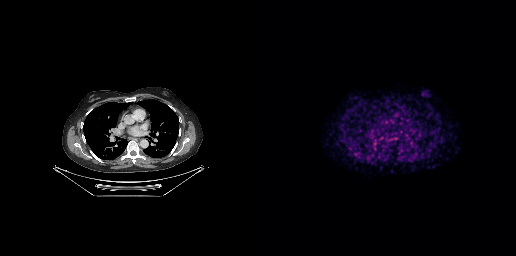
Technique: Two-panel axial: CT | PSMA PET, [68Ga]Ga-PSMA-11 tracer.
Findings: This slice has no annotated PSMA-avid lesion.